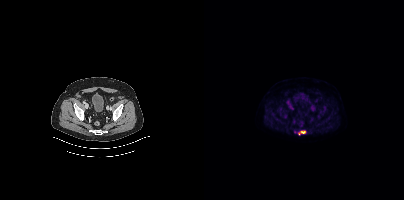
- Two-panel axial: CT | PSMA PET, 18F tracer
- slice 77 of 381
- PET matrix 200×200, 4.1 mm in-plane voxel size
Findings: Coordinates are pixels of the whole 404×200 image, on the PET (right) panel. PSMA-avid tumor lesion bounding box (x0,y0,x1,y1): [298,130,305,134].